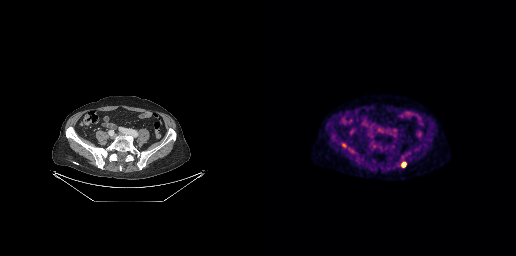
Left: CT. Right: PSMA PET, same axial level, [18F]PSMA-1007 tracer. Acquired on GE Discovery 690. Slice position z = -716 mm. PET matrix 256×256, 2.7 mm in-plane voxel size. Coordinates are pixels of the whole 516×256 image, on the PET (right) panel. Small PSMA-avid focus (2 to 4 PET voxels across) near (center x, center y): (403, 164).